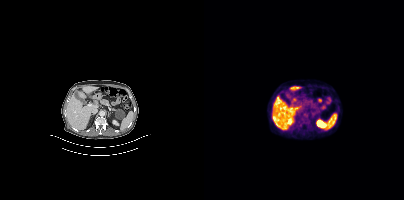
This slice has no annotated PSMA-avid lesion.